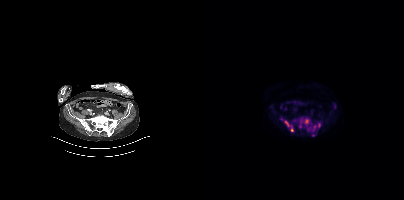
Coordinates are pixels of the whole 404×200 image, on the PET (right) panel. PSMA-avid tumor lesion bounding boxes (x1, y1, x2, y2): x1=309 y1=122 x2=320 y2=131; x1=284 y1=120 x2=293 y2=131; x1=304 y1=119 x2=309 y2=124; x1=298 y1=123 x2=303 y2=127; x1=299 y1=116 x2=303 y2=119. Small PSMA-avid focus (2 to 4 PET voxels across) near (center x, center y): (313, 135).
modality: PSMA PET/CT | tracer: [18F]PSMA-1007 | view: axial | PET matrix: 200×200